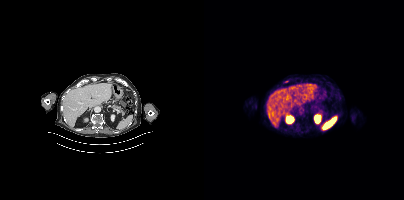
- Paired axial CT (left) and PSMA PET (right), 18F-PSMA tracer
- acquired on Siemens Biograph mCT Flow 20
- slice 234 of 427
- PET matrix 200×200, 4.1 mm in-plane voxel size
Findings: Coordinates are pixels of the whole 404×200 image, on the PET (right) panel. Small PSMA-avid focus (2 to 4 PET voxels across) near (center x, center y): (286, 81).